Paired axial CT (left) and PSMA PET (right), 18F tracer. PET matrix 200×200, 4.1 mm in-plane voxel size.
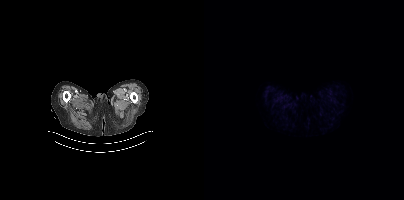
This slice has no annotated PSMA-avid lesion.